Two-panel axial: CT | PSMA PET, 18F-PSMA tracer. Slice position z = -140 mm.
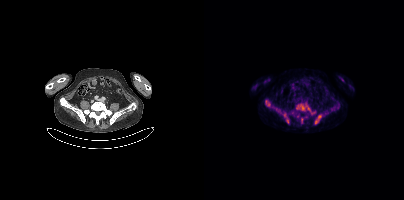
Coordinates are pixels of the whole 404×200 image, on the PET (right) panel. (showing 6 of 7 foci) PSMA-avid tumor lesion bounding boxes (x0,y0,x1,y1): [296,103,315,114], [315,114,321,124], [283,113,289,123], [265,100,270,106], [301,118,302,122]. Small PSMA-avid focus (2 to 4 PET voxels across) near (center x, center y): (276, 109).